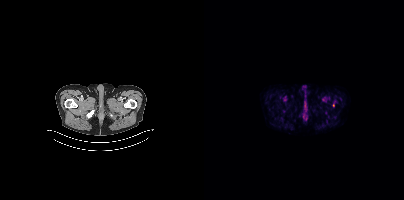
Only PSMA-avid lesion pieces thinner than 2 PET voxels on this slice (not listed).